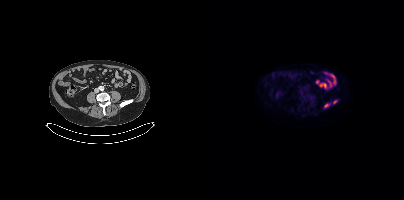
Paired axial CT (left) and PSMA PET (right), 18F-PSMA tracer. Acquired on Siemens Biograph mCT Flow 20. PET matrix 200×200, 4.1 mm in-plane voxel size.
Coordinates are pixels of the whole 404×200 image, on the PET (right) panel. PSMA-avid tumor lesion bounding boxes:
| # | x0 | y0 | x1 | y1 |
|---|---|---|---|---|
| 1 | 324 | 103 | 329 | 107 |
| 2 | 333 | 100 | 337 | 103 |